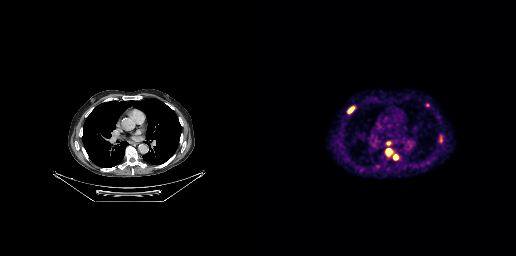
- Two-panel axial: CT | PSMA PET, 68Ga tracer
- slice position z = -478 mm
- PET matrix 256×256, 2.7 mm in-plane voxel size
Findings: Coordinates are pixels of the whole 516×256 image, on the PET (right) panel. PSMA-avid tumor lesion bounding boxes (x0, y0)-(x1, y1): (386, 148)-(392, 155); (348, 107)-(354, 113); (439, 136)-(442, 143); (393, 154)-(397, 159). Small PSMA-avid foci (2 to 4 PET voxels across) near (center x, center y): (388, 143); (427, 105).